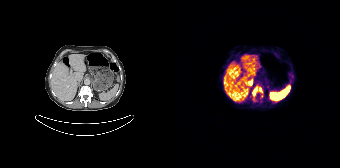
Coordinates are pixels of the whole 340×168 image, on the PET (right) panel. (showing 1 of 2 foci) PSMA-avid tumor lesion bounding box (x1, y1, x2, y2): x1=252 y1=86 x2=262 y2=96.